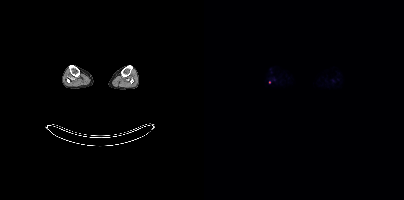
{"image_size":[404,200],"boxes_on":"pet_panel","coord_format":"x0,y0,x1,y1","lesion_bboxes":[],"small_foci_centers":[[269,82]],"modality":"PSMA PET/CT","view":"axial","tracer":"18F"}